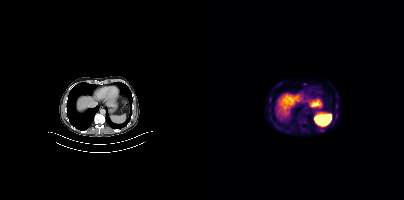
Coordinates are pixels of the whole 404×200 image, on the PET (right) panel. Small PSMA-avid foci (2 to 4 PET voxels across) near (center x, center y): (270, 99), (336, 107).